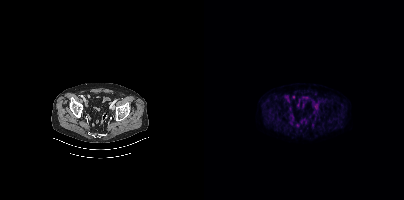
Two-panel axial: CT | PSMA PET, 18F-PSMA tracer. Negative for PSMA-avid disease on this slice.